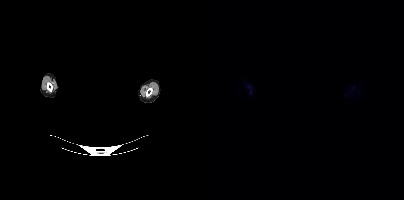
This slice has no annotated PSMA-avid lesion.
modality: PSMA PET/CT | tracer: 18F | view: axial | redaction: privacy mask over head